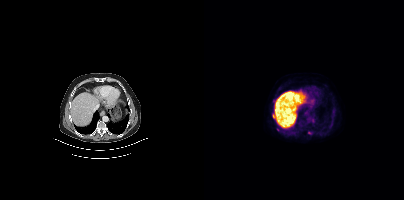
{"modality":"PSMA PET/CT","view":"axial","tracer":"[18F]PSMA-1007","image_size":[404,200],"boxes_on":"pet_panel","coord_format":"x0,y0,x1,y1","lesion_bboxes":[[272,113,275,118]],"small_foci_centers":[[277,129]]}